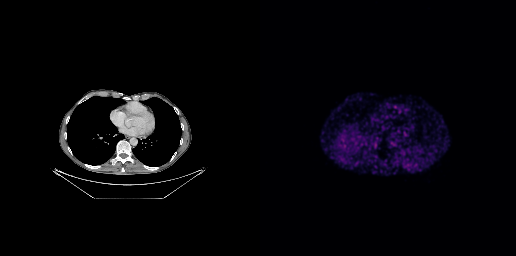
Technique: Left: CT. Right: PSMA PET, same axial level, 68Ga-PSMA tracer. acquired on GE Discovery 690. slice position z = -554 mm.
Findings: Negative for PSMA-avid disease on this slice.